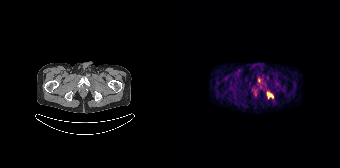
Paired axial CT (left) and PSMA PET (right), [68Ga]Ga-PSMA-11 tracer.
Coordinates are pixels of the whole 340×168 image, on the PET (right) panel. PSMA-avid tumor lesion bounding boxes:
| # | x0 | y0 | x1 | y1 |
|---|---|---|---|---|
| 1 | 267 | 93 | 273 | 98 |
Small PSMA-avid foci (2 to 4 PET voxels across) near (center x, center y): (259, 79); (260, 85).